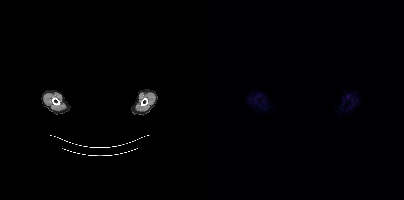
{"image_size":[404,200],"boxes_on":"pet_panel","coord_format":"x0,y0,x1,y1","psma_avid_lesions":false,"modality":"PSMA PET/CT","view":"axial","tracer":"[18F]PSMA-1007","redaction":"head region blanked (face removed)"}